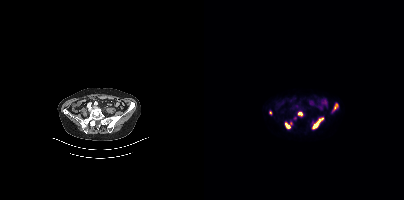
Left: CT. Right: PSMA PET, same axial level, 68Ga tracer. Acquired on Siemens Biograph mCT Flow 20.
Coordinates are pixels of the whole 404×200 image, on the PET (right) panel. PSMA-avid tumor lesion bounding boxes (partial; 1 more focus not listed):
| # | x0 | y0 | x1 | y1 |
|---|---|---|---|---|
| 1 | 313 | 117 | 323 | 128 |
| 2 | 334 | 105 | 338 | 109 |
| 3 | 285 | 122 | 289 | 127 |
Small PSMA-avid foci (2 to 4 PET voxels across) near (center x, center y): (299, 113); (270, 112); (295, 117).